Two-panel axial: CT | PSMA PET, 68Ga tracer. Slice position z = -1274 mm. PET matrix 168×168, 4.1 mm in-plane voxel size.
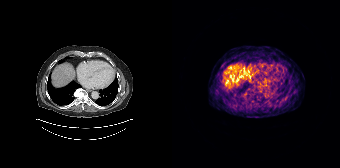
No tumor lesions annotated on this slice.